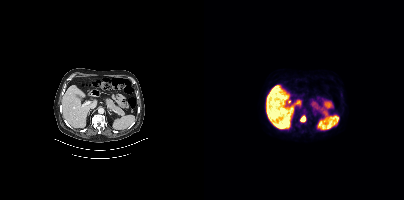
Left: CT. Right: PSMA PET, same axial level, 18F-PSMA tracer. Acquired on Siemens Biograph mCT Flow 20.
Coordinates are pixels of the whole 404×200 image, on the PET (right) panel. PSMA-avid tumor lesion bounding boxes:
| # | x0 | y0 | x1 | y1 |
|---|---|---|---|---|
| 1 | 300 | 115 | 305 | 122 |